modality: PSMA PET/CT | tracer: [18F]PSMA-1007 | view: axial
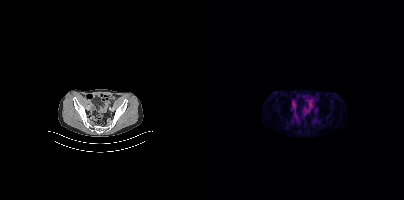
Negative for PSMA-avid disease on this slice.